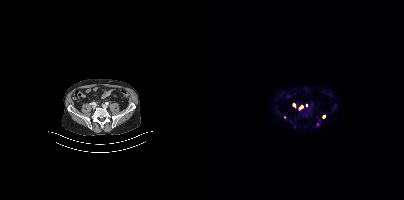
Left: CT. Right: PSMA PET, same axial level, 18F tracer. Acquired on Siemens Biograph mCT Flow 20. Coordinates are pixels of the whole 404×200 image, on the PET (right) panel. PSMA-avid tumor lesion bounding box (x0, y0)-(x1, y1): (299, 105)-(303, 109). Small PSMA-avid foci (2 to 4 PET voxels across) near (center x, center y): (317, 124) / (293, 104) / (323, 116) / (306, 104).